- Two-panel axial: CT | PSMA PET, 18F-PSMA tracer
- acquired on GE Discovery 690
- slice position z = -113 mm
- PET matrix 256×256, 2.7 mm in-plane voxel size
- an anonymization step blacked out a rectangle over the head in this scan
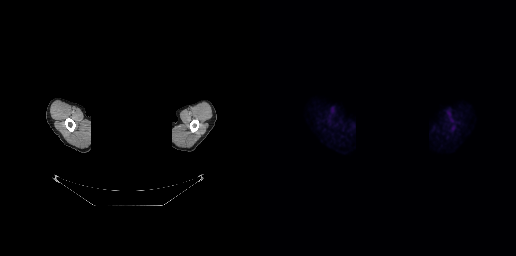
Findings: No PSMA-avid tumor lesions on this slice.